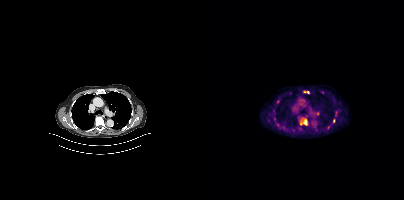
Coordinates are pixels of the whole 404×200 image, on the PET (right) panel. (showing 4 of 5 foci) PSMA-avid tumor lesion bounding boxes (x1, y1, x2, y2): x1=300 y1=119 x2=307 y2=125; x1=304 y1=91 x2=309 y2=93. Small PSMA-avid foci (2 to 4 PET voxels across) near (center x, center y): (333, 120); (328, 127).